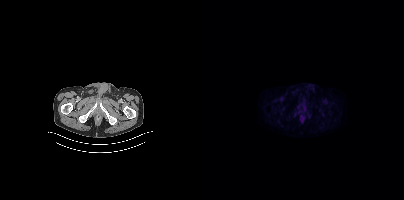
- Left: CT. Right: PSMA PET, same axial level, 18F tracer
- slice 39 of 411
Findings: This slice has no annotated PSMA-avid lesion.